Technique: Two-panel axial: CT | PSMA PET, [18F]PSMA-1007 tracer. acquired on Siemens Biograph mCT Flow 20. slice position z = -1228 mm. PET matrix 200×200, 4.1 mm in-plane voxel size.
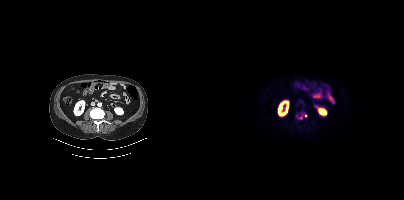
Findings: Coordinates are pixels of the whole 404×200 image, on the PET (right) panel. (showing 2 of 3 foci) PSMA-avid tumor lesion bounding box (x1, y1, x2, y2): x1=299 y1=111 x2=303 y2=115. Small PSMA-avid focus (2 to 4 PET voxels across) near (center x, center y): (305, 115).